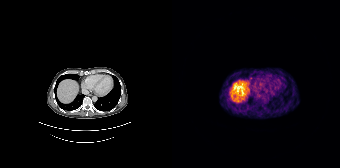
Left: CT. Right: PSMA PET, same axial level, [68Ga]Ga-PSMA-11 tracer. Acquired on Siemens Biograph 64-4R TruePoint. No PSMA-avid tumor lesions on this slice.